modality: PSMA PET/CT | tracer: 18F-PSMA | view: axial | PET matrix: 200×200
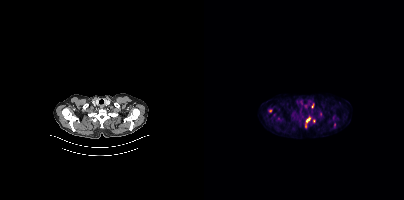
Coordinates are pixels of the whole 404×200 image, on the PET (right) panel. PSMA-avid tumor lesion bounding box (x0, y0)-(x1, y1): (305, 117)-(310, 127). Small PSMA-avid foci (2 to 4 PET voxels across) near (center x, center y): (312, 105); (313, 121); (270, 110).